Technique: Two-panel axial: CT | PSMA PET, 68Ga-PSMA tracer. slice 160 of 195.
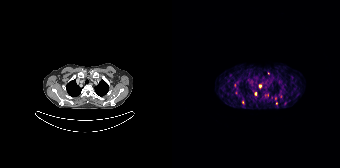
Findings: Coordinates are pixels of the whole 340×168 image, on the PET (right) panel. Small PSMA-avid foci (2 to 4 PET voxels across) near (center x, center y): (235, 85) (243, 102) (276, 103) (268, 73) (255, 93) (259, 85).